modality: PSMA PET/CT | tracer: [18F]PSMA-1007 | view: axial | PET matrix: 200×200
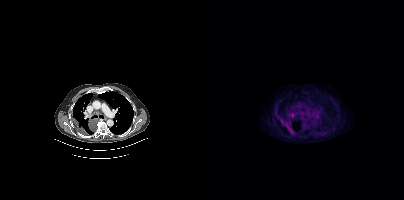
Coordinates are pixels of the whole 404×200 image, on the PET (right) panel. PSMA-avid tumor lesion bounding boxes (x0,y0,x1,y1): [280,119,293,133], [290,113,297,117].